- Paired axial CT (left) and PSMA PET (right), 18F tracer
- slice position z = -510 mm
- PET matrix 200×200, 4.1 mm in-plane voxel size
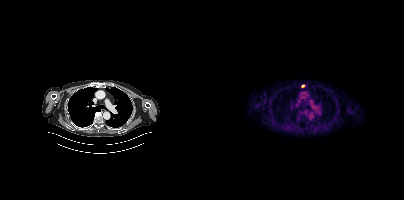
Findings: Coordinates are pixels of the whole 404×200 image, on the PET (right) panel. Small PSMA-avid focus (2 to 4 PET voxels across) near (center x, center y): (303, 86).